modality: PSMA PET/CT | tracer: 68Ga-PSMA | view: axial | PET matrix: 256×256
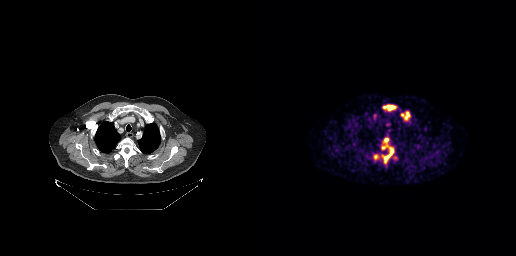
Coordinates are pixels of the whole 516×256 image, on the PET (right) panel. PSMA-avid tumor lesion bounding boxes (x1, y1, x2, y2): x1=381 y1=137 x2=394 y2=164 | x1=382 y1=104 x2=396 y2=111 | x1=401 y1=111 x2=410 y2=120 | x1=373 y1=154 x2=379 y2=160. Small PSMA-avid focus (2 to 4 PET voxels across) near (center x, center y): (395, 157).